Two-panel axial: CT | PSMA PET, [18F]PSMA-1007 tracer. Acquired on Siemens Biograph mCT Flow 20. PET matrix 200×200, 4.1 mm in-plane voxel size.
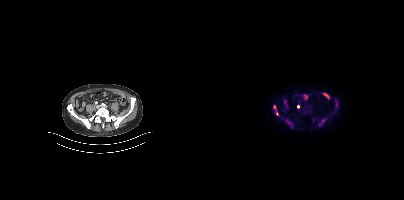
Coordinates are pixels of the whole 404×200 image, on the PET (right) panel. PSMA-avid tumor lesion bounding boxes (partial; 1 more focus not listed):
| # | x0 | y0 | x1 | y1 |
|---|---|---|---|---|
| 1 | 318 | 118 | 326 | 125 |
| 2 | 273 | 105 | 278 | 115 |
| 3 | 286 | 121 | 291 | 126 |
Small PSMA-avid focus (2 to 4 PET voxels across) near (center x, center y): (298, 106).